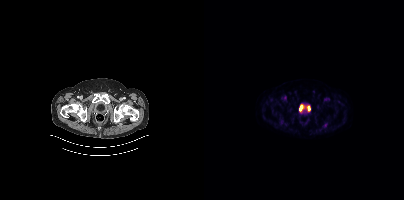
Technique: Paired axial CT (left) and PSMA PET (right), 18F tracer. acquired on Siemens Biograph mCT Flow 20.
Findings: This slice has no annotated PSMA-avid lesion.